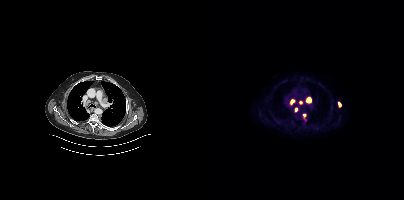
Coordinates are pixels of the whole 404×200 image, on the PET (right) panel. PSMA-avid tumor lesion bounding boxes (x1, y1, x2, y2): x1=306 y1=97 x2=311 y2=103; x1=290 y1=99 x2=295 y2=104; x1=338 y1=102 x2=341 y2=106; x1=303 y1=114 x2=306 y2=118; x1=295 y1=107 x2=297 y2=111. Small PSMA-avid focus (2 to 4 PET voxels across) near (center x, center y): (300, 102).